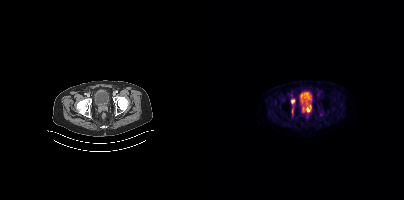
Coordinates are pixels of the whole 404×200 image, on the PET (right) panel. (showing 2 of 3 foci) PSMA-avid tumor lesion bounding boxes (x0,y0,x1,y1): [302,105,311,112] [291,99,295,104]. Paired axial CT (left) and PSMA PET (right), 18F tracer. Slice 77 of 411. PET matrix 200×200, 4.1 mm in-plane voxel size.